Left: CT. Right: PSMA PET, same axial level, 68Ga-PSMA tracer. Acquired on Siemens Biograph mCT Flow 20. Slice 60 of 413. PET matrix 200×200, 4.1 mm in-plane voxel size.
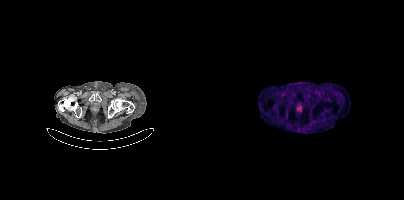
Coordinates are pixels of the whole 404×200 image, on the PET (right) panel. PSMA-avid tumor lesion bounding boxes:
| # | x0 | y0 | x1 | y1 |
|---|---|---|---|---|
| 1 | 296 | 106 | 301 | 111 |